- Left: CT. Right: PSMA PET, same axial level, [18F]PSMA-1007 tracer
- PET matrix 200×200, 4.1 mm in-plane voxel size
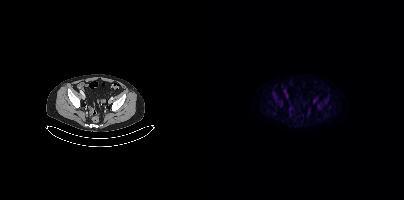
Findings: Negative for PSMA-avid disease on this slice.